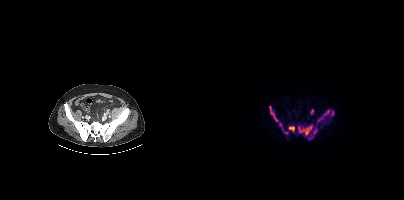
Coordinates are pixels of the whole 404×200 image, on the PET (right) panel. PSMA-avid tumor lesion bounding boxes (x0,y0,x1,y1): [298,125,312,135] [318,109,330,121] [269,106,277,121] [289,126,294,131] [313,128,317,133] [331,110,334,115]. Small PSMA-avid foci (2 to 4 PET voxels across) near (center x, center y): (311, 137) (286, 132) (280, 124).